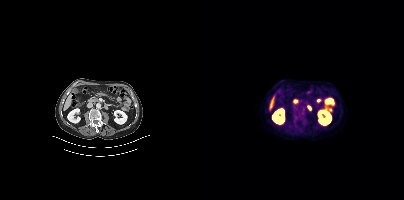
- Paired axial CT (left) and PSMA PET (right), 18F-PSMA tracer
- acquired on Siemens Biograph mCT Flow 20
- PET matrix 200×200, 4.1 mm in-plane voxel size
Findings: Coordinates are pixels of the whole 404×200 image, on the PET (right) panel. Small PSMA-avid focus (2 to 4 PET voxels across) near (center x, center y): (303, 110).